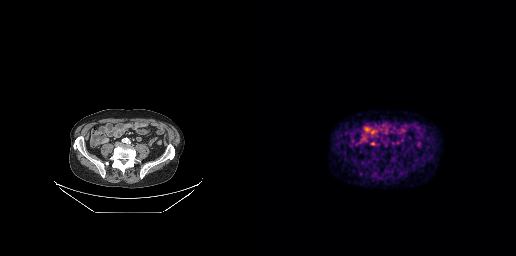
Technique: Two-panel axial: CT | PSMA PET, 68Ga-PSMA tracer. acquired on GE Discovery 690. slice position z = -706 mm. PET matrix 256×256, 2.7 mm in-plane voxel size.
Findings: Coordinates are pixels of the whole 516×256 image, on the PET (right) panel. Small PSMA-avid focus (2 to 4 PET voxels across) near (center x, center y): (372, 143).